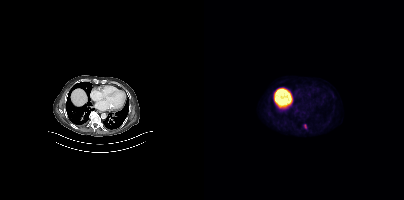
- Left: CT. Right: PSMA PET, same axial level, 18F-PSMA tracer
- acquired on Siemens Biograph mCT Flow 20
- slice 232 of 383
- PET matrix 200×200, 4.1 mm in-plane voxel size
Findings: Coordinates are pixels of the whole 404×200 image, on the PET (right) panel. PSMA-avid tumor lesion bounding box (x1, y1, x2, y2): x1=304 y1=124 x2=306 y2=128.